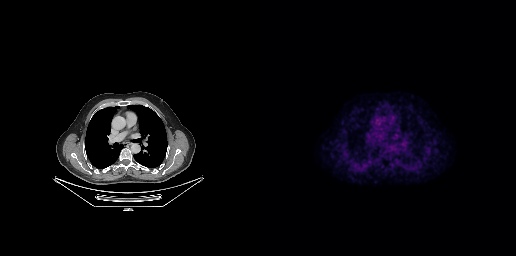
Findings: Coordinates are pixels of the whole 516×256 image, on the PET (right) panel. Small PSMA-avid foci (2 to 4 PET voxels across) near (center x, center y): (397, 129) | (377, 141).
Technique: Two-panel axial: CT | PSMA PET, 18F tracer. PET matrix 256×256, 2.7 mm in-plane voxel size.